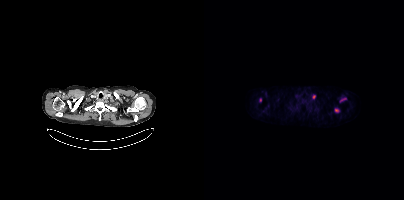
Coordinates are pixels of the whole 404×200 image, on the PET (right) panel. PSMA-avid tumor lesion bounding box (x0,y0,x1,y1): [340,98,346,101]. Small PSMA-avid foci (2 to 4 PET voxels across) near (center x, center y): (336, 110), (314, 96), (260, 100).